Two-panel axial: CT | PSMA PET, 68Ga tracer. Slice 49 of 165. PET matrix 168×168, 4.1 mm in-plane voxel size.
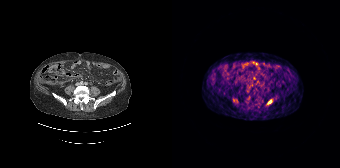
Coordinates are pixels of the whole 340×168 image, on the PET (right) panel. Small PSMA-avid focus (2 to 4 PET voxels across) near (center x, center y): (269, 101).